Paired axial CT (left) and PSMA PET (right), 18F-PSMA tracer. PET matrix 200×200, 4.1 mm in-plane voxel size.
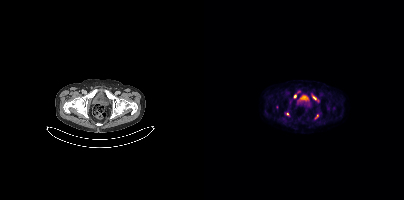
Coordinates are pixels of the whole 404×200 image, on the PET (right) panel. (showing 4 of 5 foci) PSMA-avid tumor lesion bounding boxes (x1, y1, x2, y2): x1=313 y1=96 x2=318 y2=101; x1=285 y1=112 x2=289 y2=115. Small PSMA-avid foci (2 to 4 PET voxels across) near (center x, center y): (316, 116); (294, 96).